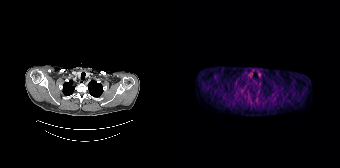
No tumor lesions annotated on this slice.